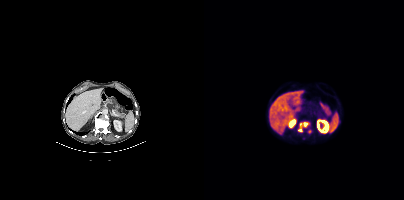
modality: PSMA PET/CT | tracer: 18F-PSMA | view: axial | PET matrix: 200×200
Coordinates are pixels of the whole 404×200 image, on the PET (right) panel. PSMA-avid tumor lesion bounding box (x1, y1, x2, y2): x1=298 y1=123 x2=307 y2=131. Small PSMA-avid focus (2 to 4 PET voxels across) near (center x, center y): (309, 131).